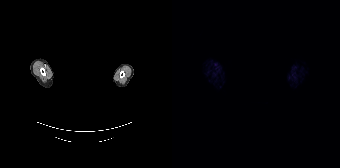
Two-panel axial: CT | PSMA PET, 68Ga tracer. Acquired on Siemens Biograph 64-4R TruePoint. PET matrix 168×168, 4.1 mm in-plane voxel size. Facial anatomy redacted by setting a rectangular region of the head to black. This slice has no annotated PSMA-avid lesion.